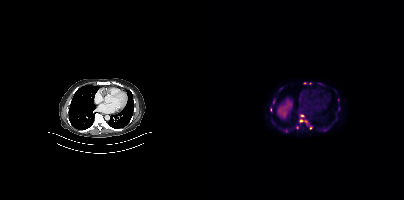
Paired axial CT (left) and PSMA PET (right), 18F-PSMA tracer.
Coordinates are pixels of the whole 404×200 image, on the PET (right) panel. PSMA-avid tumor lesion bounding boxes (partial; 2 more foci not listed):
| # | x0 | y0 | x1 | y1 |
|---|---|---|---|---|
| 1 | 300 | 119 | 309 | 125 |
| 2 | 272 | 98 | 275 | 102 |
Small PSMA-avid foci (2 to 4 PET voxels across) near (center x, center y): (286, 130); (302, 116); (281, 88); (270, 109); (310, 128); (296, 127); (304, 82); (338, 99); (324, 129).